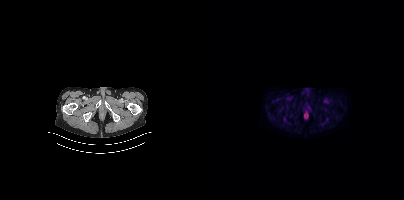
- Two-panel axial: CT | PSMA PET, [18F]PSMA-1007 tracer
- slice position z = -1525 mm
- PET matrix 200×200, 4.1 mm in-plane voxel size
Findings: No PSMA-avid tumor lesions on this slice.